Two-panel axial: CT | PSMA PET, 18F-PSMA tracer. Acquired on GE Discovery 690. Slice 74 of 263.
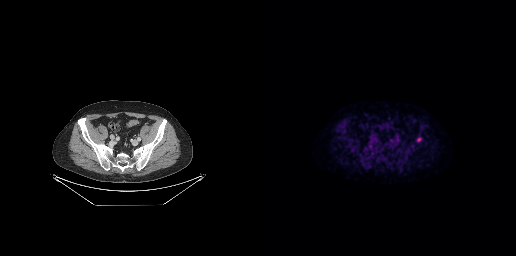
Coordinates are pixels of the whole 516×256 image, on the PET (right) panel. Small PSMA-avid focus (2 to 4 PET voxels across) near (center x, center y): (419, 139).